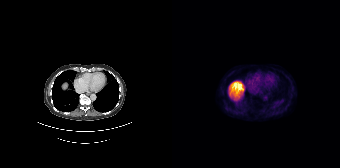
modality: PSMA PET/CT | tracer: 18F | view: axial
No tumor lesions annotated on this slice.